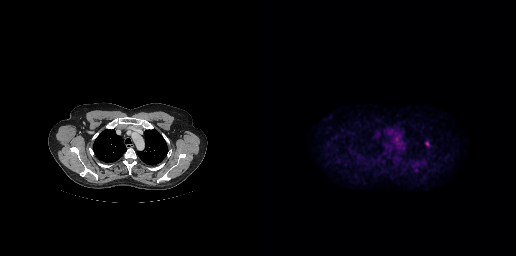
Technique: Paired axial CT (left) and PSMA PET (right), 18F-PSMA tracer. slice 203 of 263. PET matrix 256×256, 2.7 mm in-plane voxel size.
Findings: Coordinates are pixels of the whole 516×256 image, on the PET (right) panel. (showing 1 of 2 foci) Small PSMA-avid focus (2 to 4 PET voxels across) near (center x, center y): (416, 169).